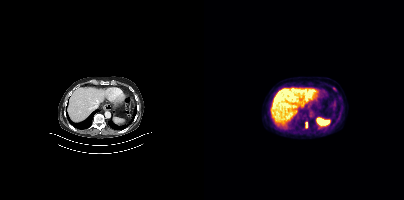
Left: CT. Right: PSMA PET, same axial level, [18F]PSMA-1007 tracer. Acquired on Siemens Biograph mCT Flow 20. Slice position z = -1140 mm. PET matrix 200×200, 4.1 mm in-plane voxel size.
Coordinates are pixels of the whole 404×200 image, on the PET (right) panel. PSMA-avid tumor lesion bounding boxes:
| # | x0 | y0 | x1 | y1 |
|---|---|---|---|---|
| 1 | 306 | 122 | 307 | 127 |